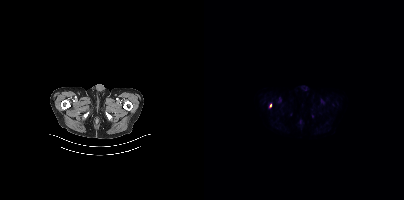
- Left: CT. Right: PSMA PET, same axial level, 18F tracer
- acquired on Siemens Biograph mCT Flow 20
Findings: Coordinates are pixels of the whole 404×200 image, on the PET (right) panel. PSMA-avid tumor lesion bounding box (x0, y0)-(x1, y1): (269, 103)-(271, 107).